- Two-panel axial: CT | PSMA PET, 68Ga-PSMA tracer
- acquired on Siemens Biograph mCT Flow 20
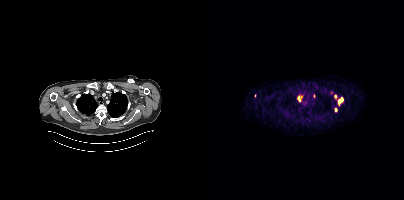
Findings: Coordinates are pixels of the whole 404×200 image, on the PET (right) panel. PSMA-avid tumor lesion bounding boxes (x0,y0,x1,y1): [338,98,342,105] [298,95,302,101]. Small PSMA-avid foci (2 to 4 PET voxels across) near (center x, center y): (336, 109) (314, 95) (255, 95) (335, 96) (331, 92).